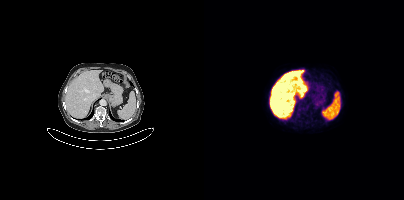
Coordinates are pixels of the whole 404×200 image, on the PET (right) panel. Small PSMA-avid focus (2 to 4 PET voxels across) near (center x, center y): (298, 110).